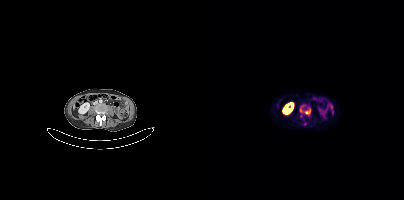
Findings: Coordinates are pixels of the whole 404×200 image, on the PET (right) panel. PSMA-avid tumor lesion bounding box (x0,y0,x1,y1): [305,111,309,113]. Small PSMA-avid focus (2 to 4 PET voxels across) near (center x, center y): (305, 123).
- Two-panel axial: CT | PSMA PET, 68Ga tracer
- PET matrix 200×200, 4.1 mm in-plane voxel size